- Two-panel axial: CT | PSMA PET, [18F]PSMA-1007 tracer
- PET matrix 200×200, 4.1 mm in-plane voxel size
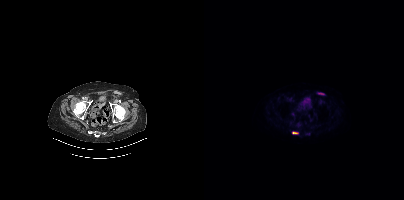
Findings: Coordinates are pixels of the whole 404×200 image, on the PET (right) panel. PSMA-avid tumor lesion bounding box (x0,y0,x1,y1): [292,131,298,134]. Small PSMA-avid focus (2 to 4 PET voxels across) near (center x, center y): (308, 133).